modality: PSMA PET/CT | tracer: 18F | view: axial
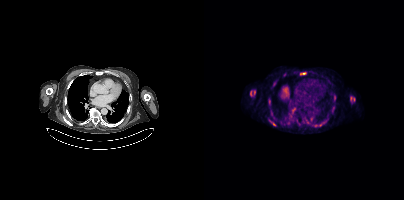
Coordinates are pixels of the whole 404×200 image, on the PET (right) panel. PSMA-avid tumor lesion bounding boxes (x1, y1, x2, y2): x1=250 y1=90 x2=255 y2=96; x1=350 y1=96 x2=355 y2=102; x1=300 y1=72 x2=306 y2=74; x1=318 y1=122 x2=323 y2=126; x1=270 y1=121 x2=275 y2=125; x1=268 y1=100 x2=270 y2=104. Small PSMA-avid foci (2 to 4 PET voxels across) near (center x, center y): (334, 95); (327, 119).